Any black rectangle over the head is a privacy mask, not anatomy.
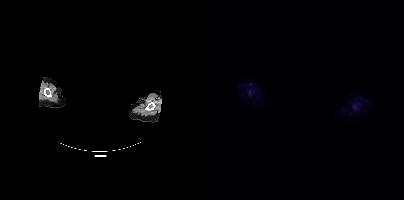
This slice has no annotated PSMA-avid lesion.